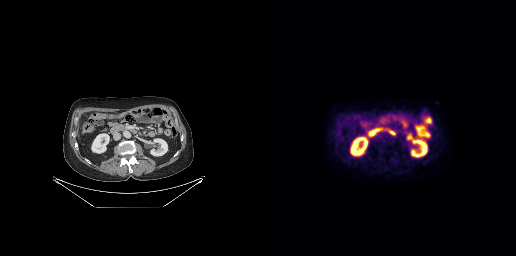
No PSMA-avid tumor lesions on this slice.